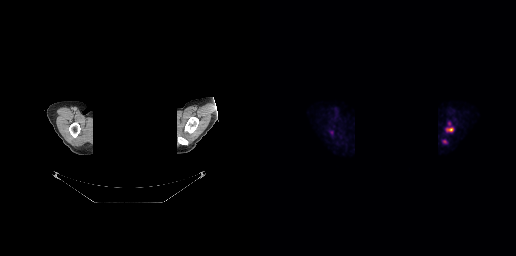
{"modality":"PSMA PET/CT","view":"axial","tracer":"18F","image_size":[516,256],"boxes_on":"pet_panel","coord_format":"x0,y0,x1,y1","lesion_bboxes":[[446,127,453,132]],"small_foci_centers":[[331,132],[449,122],[444,141]],"deidentification":"head region blacked out before release"}